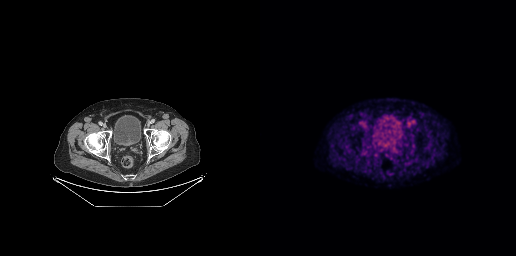
Negative for PSMA-avid disease on this slice. Paired axial CT (left) and PSMA PET (right), 18F tracer. Acquired on GE Discovery 690.